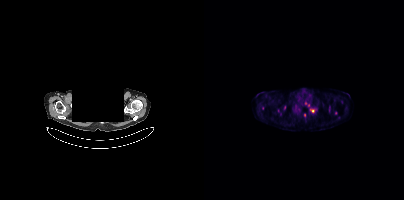
{"modality":"PSMA PET/CT","view":"axial","tracer":"18F-PSMA","image_size":[404,200],"boxes_on":"pet_panel","coord_format":"x0,y0,x1,y1","redaction":"facial region redacted","partial":true,"lesion_bboxes":[[310,109,314,112]],"small_foci_centers":[[284,107],[304,115]]}